Two-panel axial: CT | PSMA PET, 18F-PSMA tracer. Acquired on Siemens Biograph mCT Flow 20. Slice position z = -839 mm. PET matrix 200×200, 4.1 mm in-plane voxel size.
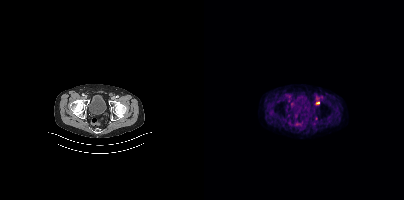
Coordinates are pixels of the whole 404×200 image, on the PET (right) panel. (showing 1 of 2 foci) Small PSMA-avid focus (2 to 4 PET voxels across) near (center x, center y): (318, 102).